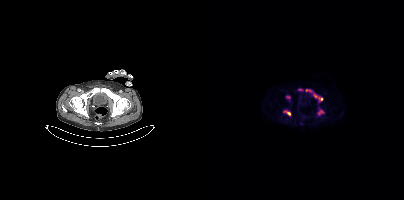
{"modality":"PSMA PET/CT","view":"axial","tracer":"18F-PSMA","image_size":[404,200],"boxes_on":"pet_panel","coord_format":"x0,y0,x1,y1","lesion_bboxes":[[313,93,323,101],[317,109,323,115],[283,110,290,115],[306,89,311,91]],"small_foci_centers":[[287,97],[300,89]]}